modality: PSMA PET/CT | tracer: 18F-PSMA | view: axial
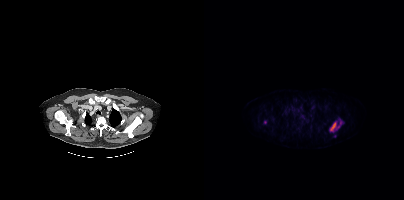
Coordinates are pixels of the whole 404×200 image, on the PET (right) panel. (showing 2 of 4 foci) PSMA-avid tumor lesion bounding box (x0,y0,x1,y1): [330,119,342,130]. Small PSMA-avid focus (2 to 4 PET voxels across) near (center x, center y): (334, 136).